modality: PSMA PET/CT | tracer: 18F | view: axial
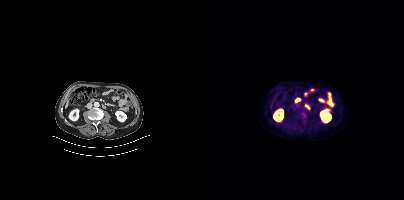
No PSMA-avid tumor lesions on this slice.